- Left: CT. Right: PSMA PET, same axial level, 18F tracer
- acquired on Siemens Biograph mCT Flow 20
- slice position z = -953 mm
- PET matrix 200×200, 4.1 mm in-plane voxel size
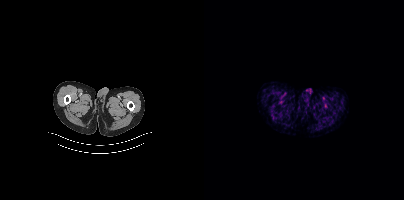
Findings: No PSMA-avid tumor lesions on this slice.